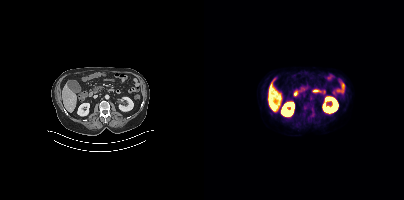
Left: CT. Right: PSMA PET, same axial level, [18F]PSMA-1007 tracer. Acquired on Siemens Biograph mCT Flow 20. Coordinates are pixels of the whole 404×200 image, on the PET (right) panel. (showing 1 of 2 foci) Small PSMA-avid focus (2 to 4 PET voxels across) near (center x, center y): (305, 107).